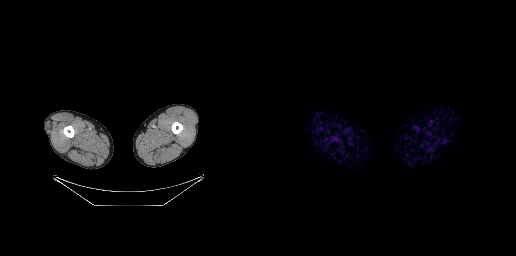
{"image_size":[516,256],"boxes_on":"pet_panel","coord_format":"x0,y0,x1,y1","psma_avid_lesions":false,"modality":"PSMA PET/CT","view":"axial","tracer":"[18F]PSMA-1007"}